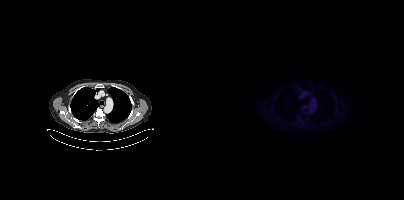
- Paired axial CT (left) and PSMA PET (right), 18F-PSMA tracer
- acquired on Siemens Biograph mCT Flow 20
- slice 331 of 431
Findings: Negative for PSMA-avid disease on this slice.